Left: CT. Right: PSMA PET, same axial level, 18F-PSMA tracer. Acquired on Siemens Biograph mCT Flow 20. PET matrix 200×200, 4.1 mm in-plane voxel size.
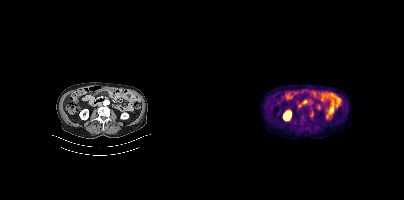
No tumor lesions annotated on this slice.